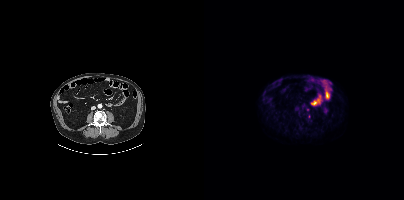
Coordinates are pixels of the whole 404×200 image, on the PET (right) panel. (showing 1 of 2 foci) Small PSMA-avid focus (2 to 4 PET voxels across) near (center x, center y): (307, 109).